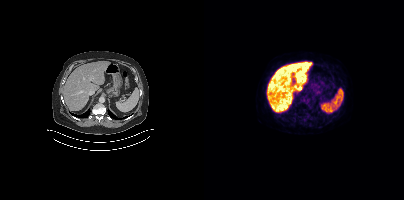
- Two-panel axial: CT | PSMA PET, [18F]PSMA-1007 tracer
- acquired on Siemens Biograph mCT Flow 20
Findings: Coordinates are pixels of the whole 404×200 image, on the PET (right) panel. Small PSMA-avid foci (2 to 4 PET voxels across) near (center x, center y): (311, 103) / (309, 106).